Two-panel axial: CT | PSMA PET, 68Ga-PSMA tracer. Slice position z = -635 mm. PET matrix 200×200, 4.1 mm in-plane voxel size.
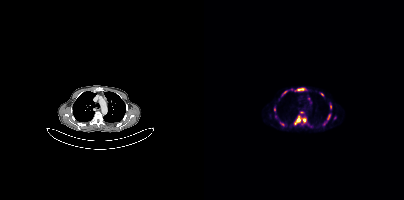
Coordinates are pixels of the whole 404×200 image, on the PET (right) panel. PSMA-avid tumor lesion bounding boxes (partial; 3 more foci not listed):
| # | x0 | y0 | x1 | y1 |
|---|---|---|---|---|
| 1 | 295 | 116 | 300 | 124 |
| 2 | 325 | 114 | 330 | 123 |
| 3 | 297 | 88 | 304 | 90 |
| 4 | 282 | 91 | 287 | 95 |
| 5 | 303 | 118 | 305 | 122 |
Small PSMA-avid foci (2 to 4 PET voxels across) near (center x, center y): (321, 94); (274, 109); (330, 107); (301, 112); (282, 124).